Paired axial CT (left) and PSMA PET (right), 18F-PSMA tracer. Slice 275 of 462.
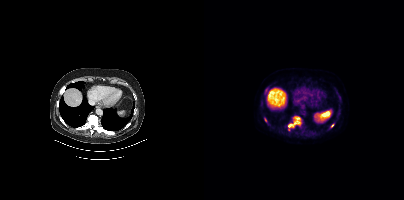
Coordinates are pixels of the whole 404×200 image, on the PET (right) panel. PSMA-avid tumor lesion bounding box (x0, y0)-(x1, y1): (288, 116)-(301, 127). Small PSMA-avid foci (2 to 4 PET voxels across) near (center x, center y): (266, 89) / (332, 125) / (265, 119) / (288, 129).